Face de-identified by blanking a block of the head. Paired axial CT (left) and PSMA PET (right), 68Ga tracer. Slice 174 of 195. PET matrix 168×168, 4.1 mm in-plane voxel size.
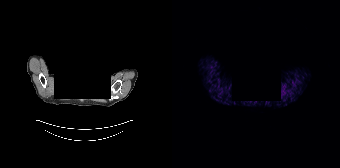
This slice has no annotated PSMA-avid lesion.